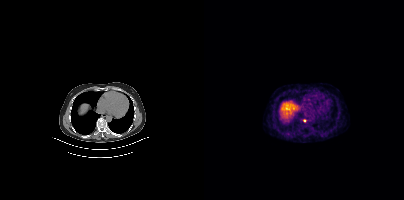
Left: CT. Right: PSMA PET, same axial level, [68Ga]Ga-PSMA-11 tracer. Acquired on Siemens Biograph mCT Flow 20. PET matrix 200×200, 4.1 mm in-plane voxel size. Coordinates are pixels of the whole 404×200 image, on the PET (right) panel. Small PSMA-avid focus (2 to 4 PET voxels across) near (center x, center y): (304, 120).